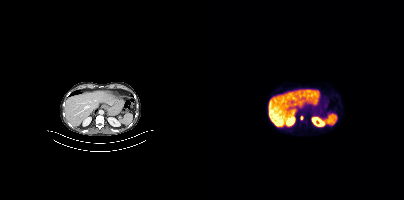
Left: CT. Right: PSMA PET, same axial level, 18F-PSMA tracer. Acquired on Siemens Biograph mCT Flow 20. PET matrix 200×200, 4.1 mm in-plane voxel size. Coordinates are pixels of the whole 404×200 image, on the PET (right) panel. Small PSMA-avid focus (2 to 4 PET voxels across) near (center x, center y): (301, 117).